Technique: Paired axial CT (left) and PSMA PET (right), [18F]PSMA-1007 tracer.
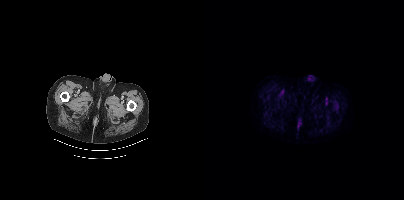
Findings: No tumor lesions annotated on this slice.